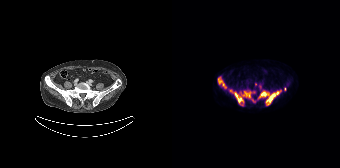
modality: PSMA PET/CT | tracer: 18F-PSMA | view: axial | PET matrix: 168×168
Coordinates are pixels of the whole 340×168 image, on the PET (right) panel. (showing 7 of 10 foci) PSMA-avid tumor lesion bounding boxes (x1, y1, x2, y2): x1=258 y1=90 x2=281 y2=105; x1=234 y1=92 x2=243 y2=103; x1=241 y1=91 x2=251 y2=97; x1=218 y1=79 x2=226 y2=88; x1=229 y1=89 x2=232 y2=93. Small PSMA-avid foci (2 to 4 PET voxels across) near (center x, center y): (284, 89); (252, 100).